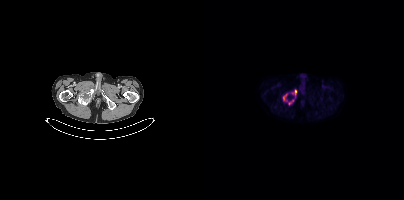
Two-panel axial: CT | PSMA PET, [18F]PSMA-1007 tracer. Slice 47 of 413. Coordinates are pixels of the whole 404×200 image, on the PET (right) panel. PSMA-avid tumor lesion bounding boxes (x1, y1, x2, y2): x1=286 y1=97 x2=296 y2=104 | x1=291 y1=89 x2=296 y2=95 | x1=283 y1=94 x2=286 y2=100.